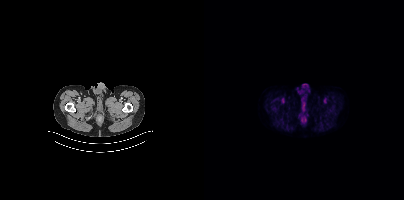
{"modality":"PSMA PET/CT","view":"axial","tracer":"[18F]PSMA-1007","image_size":[404,200],"boxes_on":"pet_panel","coord_format":"x0,y0,x1,y1","psma_avid_lesions":false}